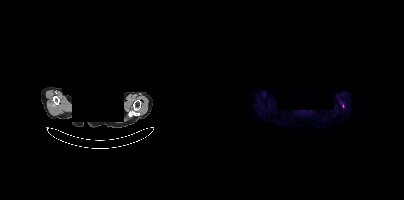
Paired axial CT (left) and PSMA PET (right), [18F]PSMA-1007 tracer. Any black rectangle over the head is a privacy mask, not anatomy. Only PSMA-avid lesion pieces thinner than 2 PET voxels on this slice (not listed).